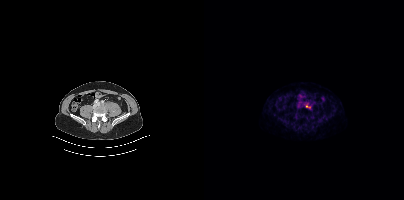
Coordinates are pixels of the whole 404×200 image, on the PET (right) panel. PSMA-avid tumor lesion bounding boxes:
| # | x0 | y0 | x1 | y1 |
|---|---|---|---|---|
| 1 | 306 | 105 | 310 | 107 |
Left: CT. Right: PSMA PET, same axial level, 18F-PSMA tracer. Slice 136 of 417. PET matrix 200×200, 4.1 mm in-plane voxel size.